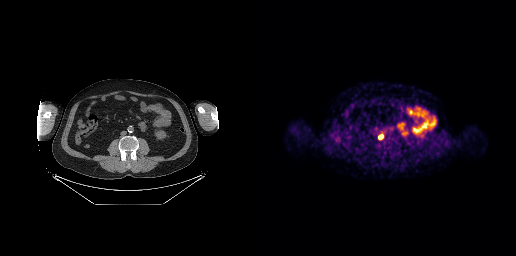
Coordinates are pixels of the whole 516×256 image, on the PET (right) panel. PSMA-avid tumor lesion bounding box (x0,y0,x1,y1): [378,134,383,139].